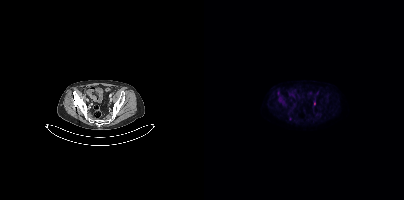
{"modality":"PSMA PET/CT","view":"axial","tracer":"[18F]PSMA-1007","image_size":[404,200],"boxes_on":"pet_panel","coord_format":"x0,y0,x1,y1","lesion_bboxes":[[314,100,315,105]]}